Two-panel axial: CT | PSMA PET, 18F-PSMA tracer. Acquired on Siemens Biograph mCT Flow 20.
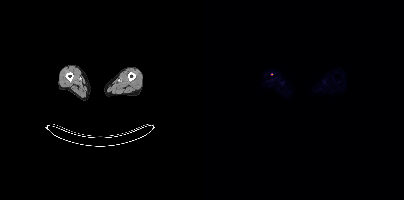
Only PSMA-avid lesion pieces thinner than 2 PET voxels on this slice (not listed).